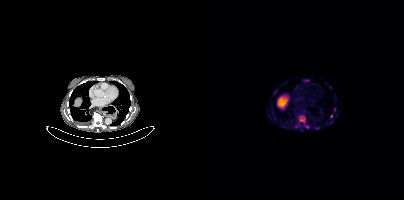
{"modality":"PSMA PET/CT","view":"axial","tracer":"18F-PSMA","image_size":[404,200],"boxes_on":"pet_panel","coord_format":"x0,y0,x1,y1","partial":true,"lesion_bboxes":[[299,115,305,123],[314,127,319,129],[304,125,308,128]],"small_foci_centers":[[274,93],[331,116],[334,109],[296,126],[330,122]]}